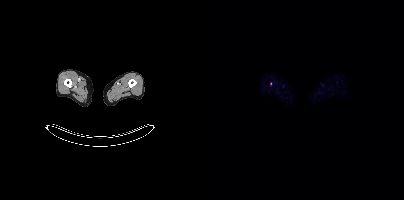
Coordinates are pixels of the whole 404×200 image, on the PET (right) panel. Small PSMA-avid focus (2 to 4 PET voxels across) near (center x, center y): (270, 83).